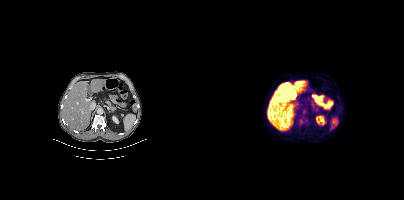
{"modality":"PSMA PET/CT","view":"axial","tracer":"18F","image_size":[404,200],"boxes_on":"pet_panel","coord_format":"x0,y0,x1,y1","lesion_bboxes":[],"small_foci_centers":[[300,120]]}